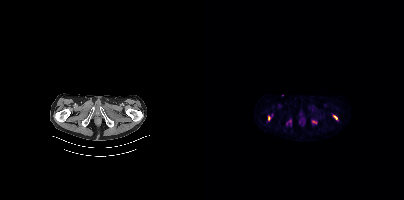
Coordinates are pixels of the whole 404×200 image, on the PET (right) panel. PSMA-avid tumor lesion bounding boxes (x0,y0,x1,y1): [333,115,337,119] [312,121,316,123]. Small PSMA-avid focus (2 to 4 PET voxels across) near (center x, center y): (268, 117).